Technique: Two-panel axial: CT | PSMA PET, [68Ga]Ga-PSMA-11 tracer. acquired on GE Discovery 690. slice 73 of 263.
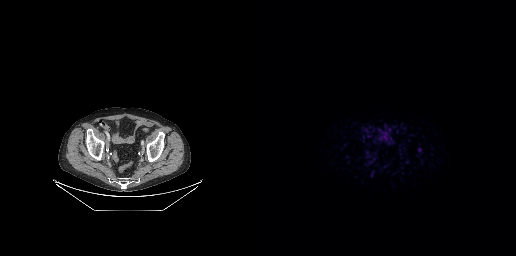
Findings: Coordinates are pixels of the whole 516×256 image, on the PET (right) panel. Small PSMA-avid focus (2 to 4 PET voxels across) near (center x, center y): (419, 149).